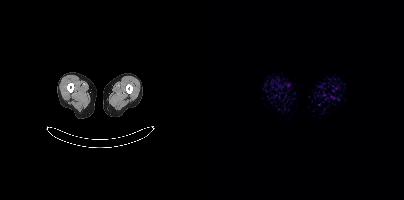
{"modality":"PSMA PET/CT","view":"axial","tracer":"[18F]PSMA-1007","image_size":[404,200],"boxes_on":"pet_panel","coord_format":"x0,y0,x1,y1","psma_avid_lesions":false}